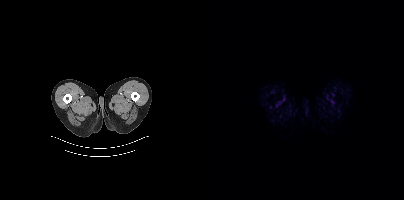
Findings: Negative for PSMA-avid disease on this slice.
Technique: Two-panel axial: CT | PSMA PET, [18F]PSMA-1007 tracer. PET matrix 200×200, 4.1 mm in-plane voxel size.